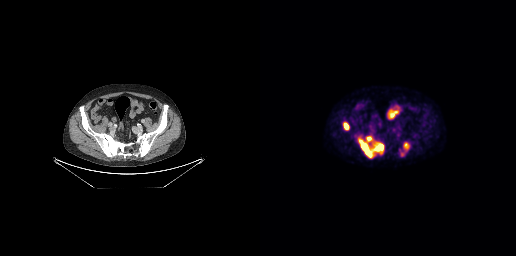
Technique: Paired axial CT (left) and PSMA PET (right), 18F-PSMA tracer. PET matrix 256×256, 2.7 mm in-plane voxel size.
Findings: Coordinates are pixels of the whole 516×256 image, on the PET (right) panel. (showing 3 of 4 foci) PSMA-avid tumor lesion bounding boxes (x0,y0,x1,y1): [358,136,383,157], [343,122,349,129], [404,143,409,149].